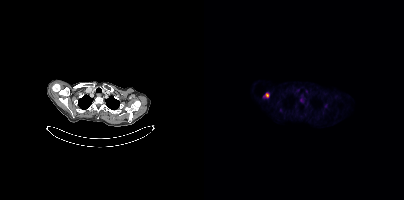
Left: CT. Right: PSMA PET, same axial level, 18F-PSMA tracer. PET matrix 200×200, 4.1 mm in-plane voxel size.
Coordinates are pixels of the whole 404×200 image, on the PET (right) panel. PSMA-avid tumor lesion bounding boxes:
| # | x0 | y0 | x1 | y1 |
|---|---|---|---|---|
| 1 | 263 | 93 | 268 | 98 |